modality: PSMA PET/CT | tracer: [18F]PSMA-1007 | view: axial
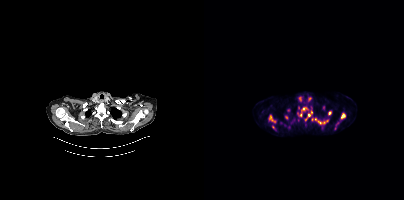
Coordinates are pixels of the whole 404×200 image, on the PET (right) panel. (showing 11 of 12 foci) PSMA-avid tumor lesion bounding boxes (x1, y1, x2, y2): x1=268 y1=115 x2=276 y2=123 | x1=315 y1=118 x2=328 y2=124 | x1=305 y1=111 x2=312 y2=120 | x1=341 y1=113 x2=345 y2=118 | x1=297 y1=112 x2=301 y2=116 | x1=302 y1=107 x2=306 y2=110. Small PSMA-avid foci (2 to 4 PET voxels across) near (center x, center y): (329, 112) | (286, 117) | (273, 127) | (288, 110) | (312, 119).